modality: PSMA PET/CT | tracer: 18F | view: axial | deidentification: rectangular block set to black
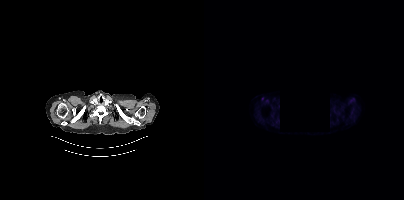
Negative for PSMA-avid disease on this slice.